Paired axial CT (left) and PSMA PET (right), [18F]PSMA-1007 tracer. Acquired on Siemens Biograph mCT Flow 20.
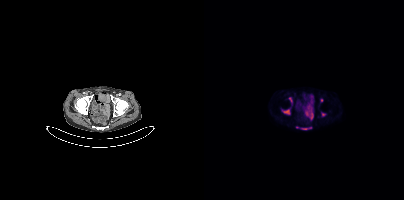
Coordinates are pixels of the whole 404×200 image, on the PET (right) panel. PSMA-avid tumor lesion bounding boxes (partial; 1 more focus not listed):
| # | x0 | y0 | x1 | y1 |
|---|---|---|---|---|
| 1 | 283 | 110 | 289 | 114 |
| 2 | 301 | 127 | 311 | 129 |
Small PSMA-avid foci (2 to 4 PET voxels across) near (center x, center y): (323, 114); (321, 100); (290, 99).